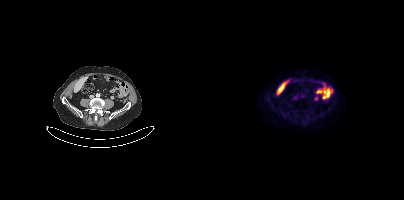
No tumor lesions annotated on this slice.